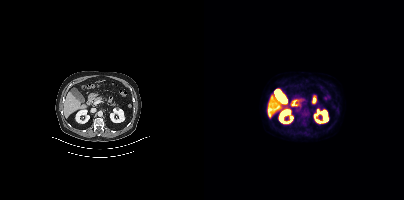
No tumor lesions annotated on this slice.
modality: PSMA PET/CT | tracer: [18F]PSMA-1007 | view: axial